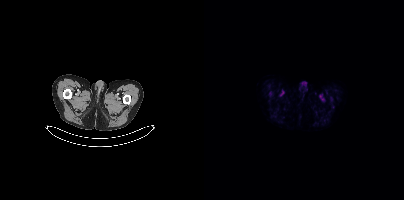
- Two-panel axial: CT | PSMA PET, [18F]PSMA-1007 tracer
- acquired on Siemens Biograph mCT Flow 20
- slice position z = -1631 mm
Findings: Negative for PSMA-avid disease on this slice.